modality: PSMA PET/CT | tracer: [68Ga]Ga-PSMA-11 | view: axial
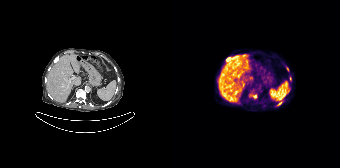
Coordinates are pixels of the whole 340×168 image, on the PET (right) panel. (showing 4 of 5 foci) PSMA-avid tumor lesion bounding boxes (x0,y0,x1,y1): [226,57,230,61], [251,95,256,98], [276,102,281,106]. Small PSMA-avid focus (2 to 4 PET voxels across) near (center x, center y): (287, 69).